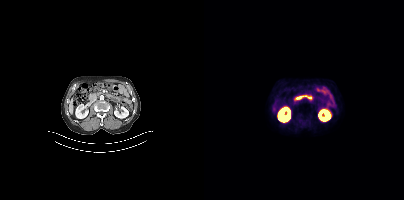
Negative for PSMA-avid disease on this slice.